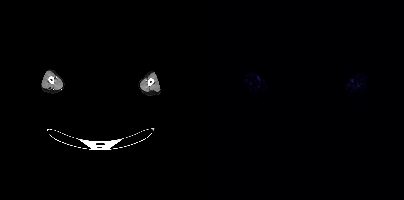
redaction: facial region redacted | modality: PSMA PET/CT | tracer: [18F]PSMA-1007 | view: axial
No tumor lesions annotated on this slice.